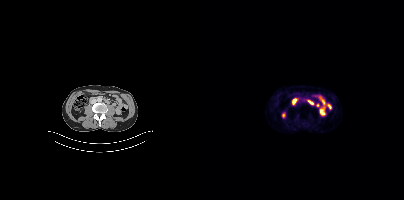
No PSMA-avid tumor lesions on this slice.